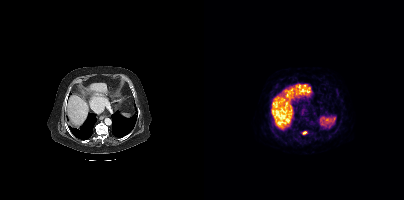
modality: PSMA PET/CT | tracer: 68Ga | view: axial
Coordinates are pixels of the whole 404×200 image, on the PET (right) panel. PSMA-avid tumor lesion bounding box (x0,y0,x1,y1): [302,131,306,134].